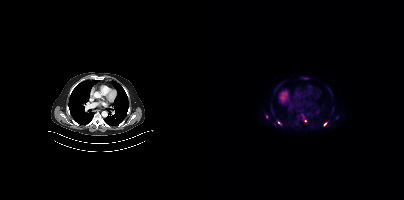
Technique: Two-panel axial: CT | PSMA PET, 18F-PSMA tracer.
Findings: Coordinates are pixels of the whole 404×200 image, on the PET (right) panel. (showing 4 of 5 foci) Small PSMA-avid foci (2 to 4 PET voxels across) near (center x, center y): (279, 122) | (325, 123) | (305, 120) | (266, 116).